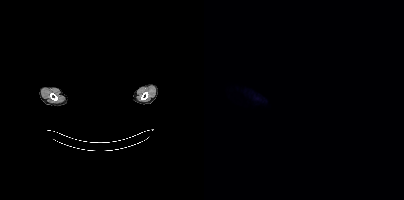
deidentification: facial region redacted | modality: PSMA PET/CT | tracer: 18F | view: axial
Negative for PSMA-avid disease on this slice.